Paired axial CT (left) and PSMA PET (right), [68Ga]Ga-PSMA-11 tracer. Acquired on Siemens Biograph mCT Flow 20. PET matrix 200×200, 4.1 mm in-plane voxel size.
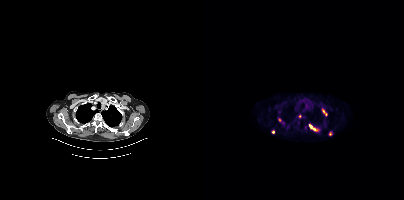
Coordinates are pixels of the whole 404×200 image, on the PET (right) panel. (showing 6 of 7 foci) PSMA-avid tumor lesion bounding boxes (x1, y1, x2, y2): x1=309 y1=124 x2=319 y2=131 / x1=322 y1=108 x2=327 y2=116. Small PSMA-avid foci (2 to 4 PET voxels across) near (center x, center y): (273, 131) / (300, 116) / (330, 133) / (279, 119).